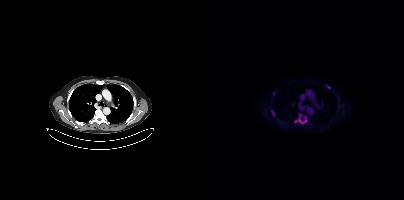
Coordinates are pixels of the whole 404×200 image, on the PET (right) panel. (showing 4 of 5 foci) PSMA-avid tumor lesion bounding boxes (x1, y1, x2, y2): x1=298 y1=120 x2=306 y2=123 / x1=271 y1=110 x2=274 y2=116. Small PSMA-avid foci (2 to 4 PET voxels across) near (center x, center y): (328, 87) / (273, 93).